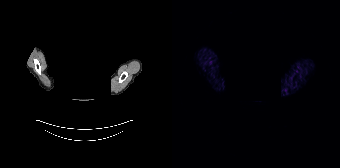
{"image_size":[340,168],"boxes_on":"pet_panel","coord_format":"x0,y0,x1,y1","psma_avid_lesions":false,"de-identification":"facial region redacted","modality":"PSMA PET/CT","view":"axial","tracer":"68Ga-PSMA"}